Left: CT. Right: PSMA PET, same axial level, [18F]PSMA-1007 tracer. Acquired on Siemens Biograph mCT Flow 20. Slice 290 of 401. PET matrix 200×200, 4.1 mm in-plane voxel size.
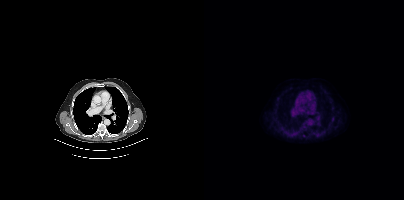
Negative for PSMA-avid disease on this slice.